Paired axial CT (left) and PSMA PET (right), [18F]PSMA-1007 tracer. Acquired on GE Discovery 690. Slice 221 of 263. PET matrix 256×256, 2.7 mm in-plane voxel size.
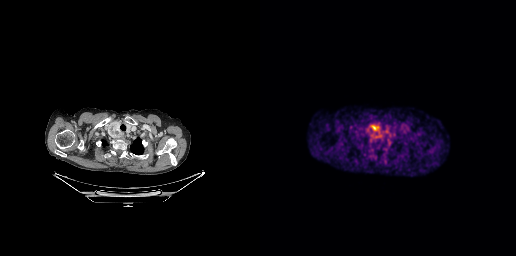
Coordinates are pixels of the whole 516×256 image, on the PET (right) panel. PSMA-avid tumor lesion bounding boxes:
| # | x0 | y0 | x1 | y1 |
|---|---|---|---|---|
| 1 | 370 | 130 | 380 | 140 |